Two-panel axial: CT | PSMA PET, [18F]PSMA-1007 tracer. Slice 143 of 299. PET matrix 256×256, 2.7 mm in-plane voxel size.
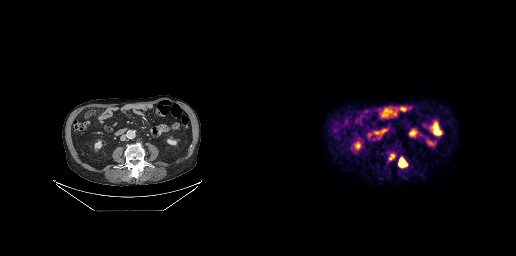
Coordinates are pixels of the whole 516×256 image, on the PET (right) panel. PSMA-avid tumor lesion bounding boxes:
| # | x0 | y0 | x1 | y1 |
|---|---|---|---|---|
| 1 | 399 | 158 | 406 | 167 |
| 2 | 390 | 154 | 394 | 159 |